Left: CT. Right: PSMA PET, same axial level, 18F tracer. Acquired on Siemens Biograph 64-4R TruePoint. A region was redacted for de-identification by setting it to black.
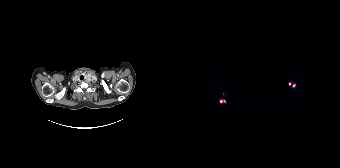
Coordinates are pixels of the whole 340×168 image, on the PET (right) panel. (showing 3 of 4 foci) PSMA-avid tumor lesion bounding box (x1, y1, x2, y2): x1=219 y1=99 x2=225 y2=103. Small PSMA-avid foci (2 to 4 PET voxels across) near (center x, center y): (294, 85) | (289, 83).